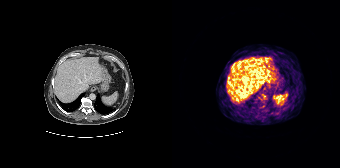
Findings: Negative for PSMA-avid disease on this slice.
- Left: CT. Right: PSMA PET, same axial level, 68Ga tracer
- acquired on Siemens Biograph 64-4R TruePoint
- slice position z = -439 mm
- PET matrix 168×168, 4.1 mm in-plane voxel size